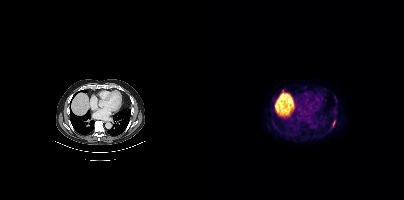
modality: PSMA PET/CT | tracer: 18F-PSMA | view: axial | PET matrix: 200×200
Coordinates are pixels of the whole 404×200 image, on the PET (right) panel. PSMA-avid tumor lesion bounding box (x1, y1, x2, y2): x1=332 y1=120 x2=335 y2=127.